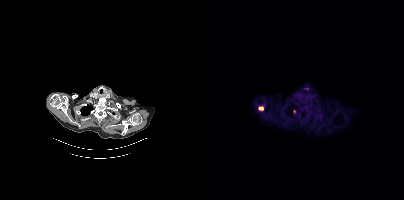
Coordinates are pixels of the whole 404×200 image, on the PET (right) panel. PSMA-avid tumor lesion bounding box (x0, y0)-(x1, y1): (258, 106)-(263, 110). Small PSMA-avid focus (2 to 4 PET voxels across) near (center x, center y): (294, 111).